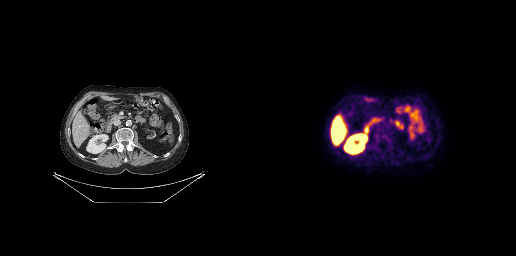
No tumor lesions annotated on this slice.